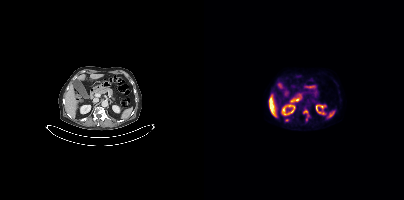
Findings: Coordinates are pixels of the whole 404×200 image, on the PET (right) panel. PSMA-avid tumor lesion bounding boxes (x1, y1, x2, y2): x1=306 y1=114 x2=310 y2=121 | x1=285 y1=118 x2=289 y2=121. Small PSMA-avid focus (2 to 4 PET voxels across) near (center x, center y): (305, 111).
Technique: Left: CT. Right: PSMA PET, same axial level, 18F-PSMA tracer. acquired on Siemens Biograph mCT Flow 20.